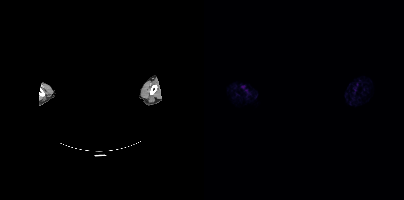
Facial anatomy redacted by setting a rectangular region of the head to black.
This slice has no annotated PSMA-avid lesion.